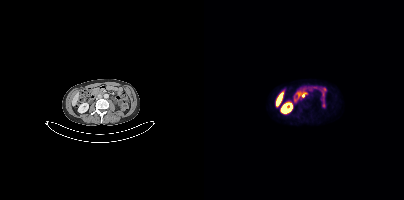
{"modality":"PSMA PET/CT","view":"axial","tracer":"[18F]PSMA-1007","image_size":[404,200],"boxes_on":"pet_panel","coord_format":"x0,y0,x1,y1","lesion_bboxes":[],"small_foci_centers":[[303,95]]}